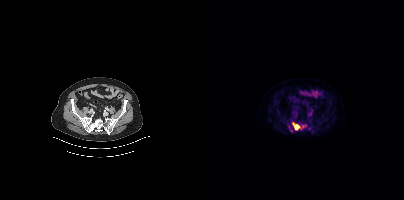
Two-panel axial: CT | PSMA PET, [18F]PSMA-1007 tracer. Slice 96 of 381. PET matrix 200×200, 4.1 mm in-plane voxel size. Coordinates are pixels of the whole 404×200 image, on the PET (right) panel. (showing 2 of 3 foci) PSMA-avid tumor lesion bounding box (x0,y0,x1,y1): [292,122,305,130]. Small PSMA-avid focus (2 to 4 PET voxels across) near (center x, center y): (309, 128).